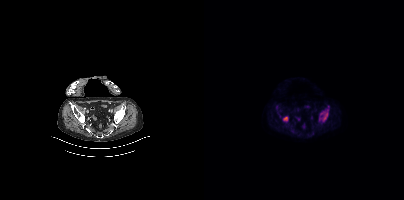
Coordinates are pixels of the whole 404×200 image, on the PET (right) panel. PSMA-avid tumor lesion bounding boxes (partial; 1 more focus not listed):
| # | x0 | y0 | x1 | y1 |
|---|---|---|---|---|
| 1 | 319 | 109 | 328 | 121 |
| 2 | 283 | 116 | 288 | 121 |
Left: CT. Right: PSMA PET, same axial level, 18F-PSMA tracer. PET matrix 200×200, 4.1 mm in-plane voxel size.